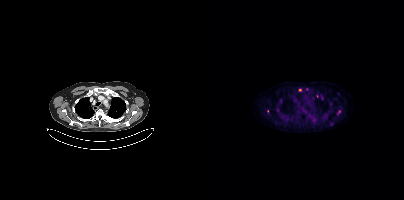
Coordinates are pixels of the whole 404×200 image, on the PET (right) panel. (showing 1 of 4 foci) Small PSMA-avid focus (2 to 4 PET voxels across) near (center x, center y): (300, 89).